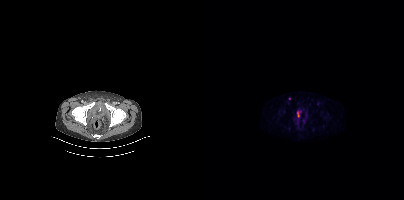
Technique: Two-panel axial: CT | PSMA PET, [18F]PSMA-1007 tracer. PET matrix 200×200, 4.1 mm in-plane voxel size.
Findings: Coordinates are pixels of the whole 404×200 image, on the PET (right) panel. PSMA-avid tumor lesion bounding box (x0,y0,x1,y1): [297,111,299,117]. Small PSMA-avid foci (2 to 4 PET voxels across) near (center x, center y): (289, 98); (303, 121).